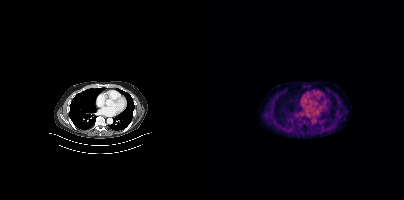
{"modality":"PSMA PET/CT","view":"axial","tracer":"[18F]PSMA-1007","image_size":[404,200],"boxes_on":"pet_panel","coord_format":"x0,y0,x1,y1","psma_avid_lesions":false}